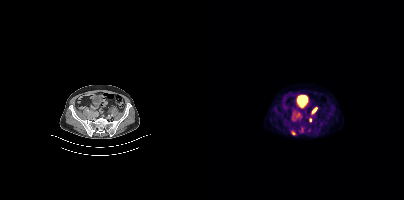
modality: PSMA PET/CT | tracer: 18F-PSMA | view: axial
Coordinates are pixels of the whole 404×200 image, on the PET (right) panel. PSMA-avid tumor lesion bounding boxes (x1, y1, x2, y2): x1=291 y1=130 x2=296 y2=135 / x1=292 y1=114 x2=294 y2=118. Small PSMA-avid foci (2 to 4 PET voxels across) near (center x, center y): (314, 110) / (310, 119).